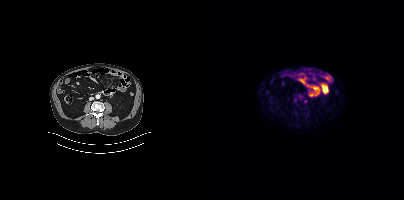
Only PSMA-avid lesion pieces thinner than 2 PET voxels on this slice (not listed).